Left: CT. Right: PSMA PET, same axial level, [18F]PSMA-1007 tracer. Slice 149 of 415. PET matrix 200×200, 4.1 mm in-plane voxel size.
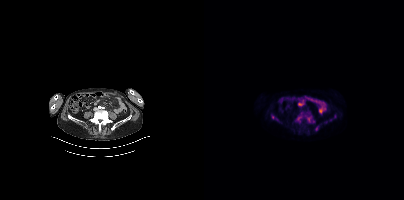
Coordinates are pixels of the whole 404×200 image, on the PET (right) panel. PSMA-avid tumor lesion bounding boxes:
| # | x0 | y0 | x1 | y1 |
|---|---|---|---|---|
| 1 | 297 | 112 | 312 | 122 |
| 2 | 315 | 126 | 318 | 130 |
Small PSMA-avid focus (2 to 4 PET voxels across) near (center x, center y): (273, 117).